- Two-panel axial: CT | PSMA PET, [18F]PSMA-1007 tracer
- acquired on Siemens Biograph mCT Flow 20
- slice 105 of 466
- PET matrix 200×200, 4.1 mm in-plane voxel size
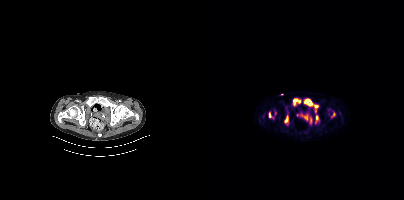
Findings: Coordinates are pixels of the whole 404×200 image, on the PET (right) panel. (showing 7 of 8 foci) PSMA-avid tumor lesion bounding boxes (x0,y0,x1,y1): [304,99,318,108], [293,98,300,105], [285,116,287,122], [269,113,271,117]. Small PSMA-avid foci (2 to 4 PET voxels across) near (center x, center y): (317, 117), (275, 113), (333, 114).